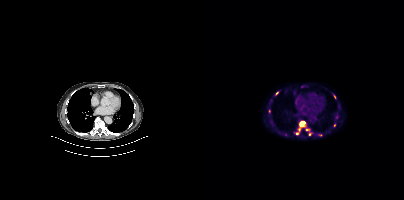
Left: CT. Right: PSMA PET, same axial level, 18F-PSMA tracer. Acquired on Siemens Biograph mCT Flow 20. Slice 260 of 413. Coordinates are pixels of the whole 404×200 image, on the PET (right) panel. (showing 7 of 8 foci) PSMA-avid tumor lesion bounding box (x0, y0)-(x1, y1): (299, 121)-(305, 130). Small PSMA-avid foci (2 to 4 PET voxels across) near (center x, center y): (297, 133) | (277, 93) | (334, 96) | (307, 129) | (334, 125) | (309, 134).